modality: PSMA PET/CT | tracer: [18F]PSMA-1007 | view: axial
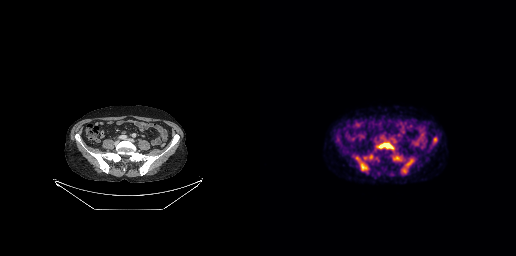
Coordinates are pixels of the whole 516×256 image, on the PET (right) panel. PSMA-avid tumor lesion bounding boxes (x0,y0,x1,y1): [402,159,413,173]; [379,143,393,148]; [360,162,367,170]; [393,155,402,161]; [368,154,373,159]. Small PSMA-avid foci (2 to 4 PET voxels across) near (center x, center y): (357, 158); (364, 157).